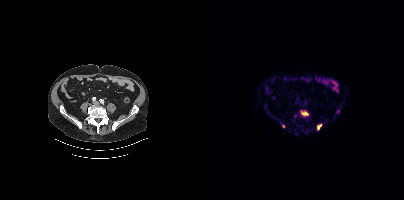
Coordinates are pixels of the whole 404×200 image, on the PET (right) panel. (showing 3 of 4 foci) PSMA-avid tumor lesion bounding boxes (x0,y0,x1,y1): [301,110,307,115] [318,125,321,129]. Small PSMA-avid focus (2 to 4 PET voxels across) near (center x, center y): (283, 126).